- Paired axial CT (left) and PSMA PET (right), 18F-PSMA tracer
- acquired on Siemens Biograph mCT Flow 20
- slice position z = 70 mm
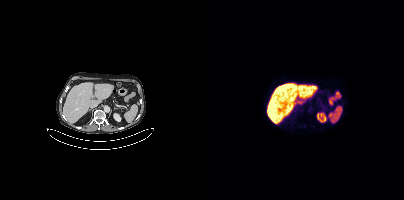
Findings: No tumor lesions annotated on this slice.